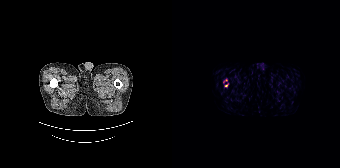
Findings: Coordinates are pixels of the whole 340×168 image, on the PET (right) panel. PSMA-avid tumor lesion bounding boxes (x0,y0,x1,y1): [224,83,228,87] [223,79,227,82].
Technique: Two-panel axial: CT | PSMA PET, 18F-PSMA tracer. slice 5 of 165. PET matrix 168×168, 4.1 mm in-plane voxel size.